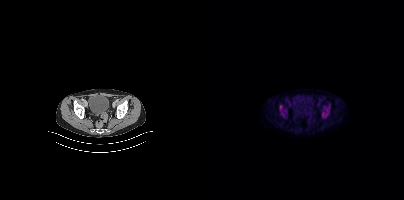
- Two-panel axial: CT | PSMA PET, 18F tracer
- slice 86 of 413
- PET matrix 200×200, 4.1 mm in-plane voxel size
Findings: Only PSMA-avid lesion pieces thinner than 2 PET voxels on this slice (not listed).